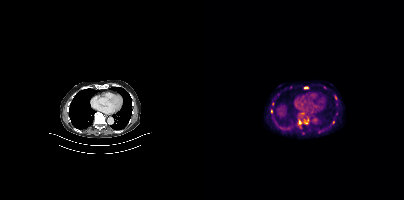
Left: CT. Right: PSMA PET, same axial level, 18F tracer. Acquired on Siemens Biograph mCT Flow 20. Slice position z = -477 mm. PET matrix 200×200, 4.1 mm in-plane voxel size. Coordinates are pixels of the whole 404×200 image, on the PET (right) panel. (showing 6 of 8 foci) PSMA-avid tumor lesion bounding boxes (x0, y0)-(x1, y1): (304, 119)-(308, 123) / (299, 120)-(301, 124) / (335, 96)-(337, 100). Small PSMA-avid foci (2 to 4 PET voxels across) near (center x, center y): (305, 87) / (271, 110) / (333, 122).